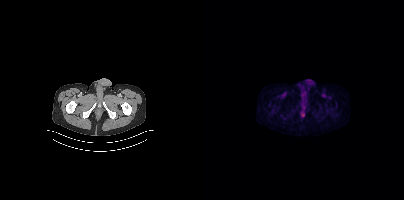
No PSMA-avid tumor lesions on this slice. Two-panel axial: CT | PSMA PET, 18F-PSMA tracer. PET matrix 200×200, 4.1 mm in-plane voxel size.